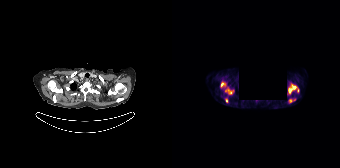
modality: PSMA PET/CT | tracer: [68Ga]Ga-PSMA-11 | view: axial | deidentification: rectangle blanked before release
Coordinates are pixels of the whole 340×168 image, on the PET (right) panel. PSMA-avid tumor lesion bounding boxes (x0,y0,x1,y1): [288,83,299,94]; [225,87,233,94]; [220,82,225,87]; [289,99,295,102]. Small PSMA-avid focus (2 to 4 PET voxels across) near (center x, center y): (226, 100).